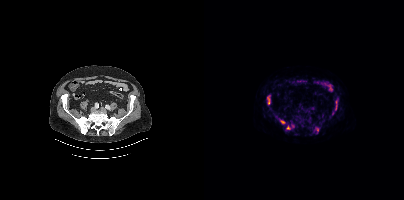
- Left: CT. Right: PSMA PET, same axial level, 18F tracer
- acquired on Siemens Biograph mCT Flow 20
- slice position z = -837 mm
Findings: Coordinates are pixels of the whole 404×200 image, on the PET (right) panel. (showing 5 of 6 foci) PSMA-avid tumor lesion bounding boxes (x1, y1, x2, y2): x1=267 y1=97 x2=269 y2=103 | x1=335 y1=105 x2=336 y2=109. Small PSMA-avid foci (2 to 4 PET voxels across) near (center x, center y): (282, 121) | (288, 127) | (317, 129).